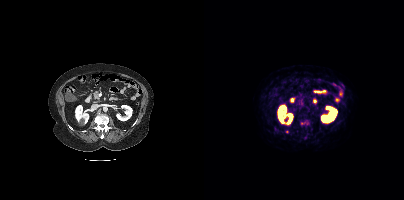
Coordinates are pixels of the whole 404×200 image, on the PET (right) panel. (showing 2 of 3 foci) Small PSMA-avid foci (2 to 4 PET voxels across) near (center x, center y): (287, 132), (303, 123). Paired axial CT (left) and PSMA PET (right), 68Ga-PSMA tracer. Slice position z = 551 mm. PET matrix 200×200, 4.1 mm in-plane voxel size.